- Paired axial CT (left) and PSMA PET (right), 18F-PSMA tracer
- acquired on GE Discovery 690
- slice 129 of 263
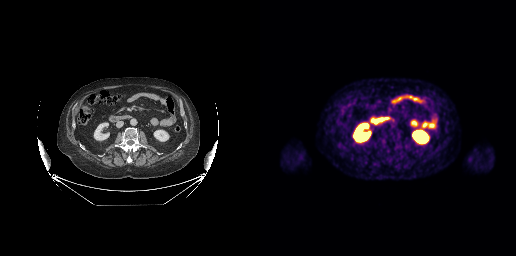
Findings: This slice has no annotated PSMA-avid lesion.